- Two-panel axial: CT | PSMA PET, 68Ga-PSMA tracer
- PET matrix 256×256, 2.7 mm in-plane voxel size
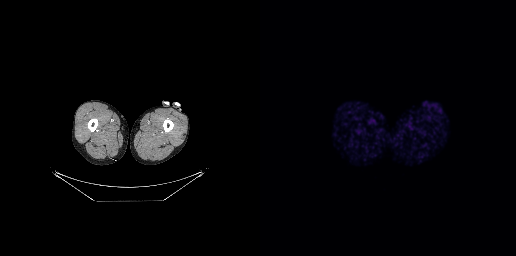
Findings: Negative for PSMA-avid disease on this slice.